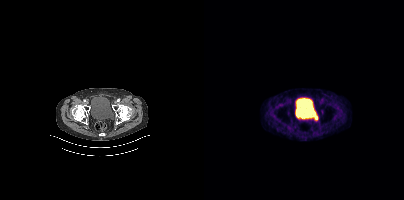
Findings: No tumor lesions annotated on this slice.
Technique: Paired axial CT (left) and PSMA PET (right), [68Ga]Ga-PSMA-11 tracer.